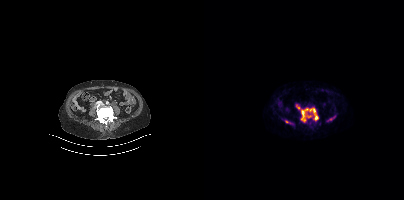
- Paired axial CT (left) and PSMA PET (right), [68Ga]Ga-PSMA-11 tracer
- PET matrix 200×200, 4.1 mm in-plane voxel size
Findings: Coordinates are pixels of the whole 404×200 image, on the PET (right) panel. PSMA-avid tumor lesion bounding boxes (x0, y0)-(x1, y1): (296, 104)-(318, 122); (285, 120)-(291, 123). Small PSMA-avid focus (2 to 4 PET voxels across) near (center x, center y): (331, 118).